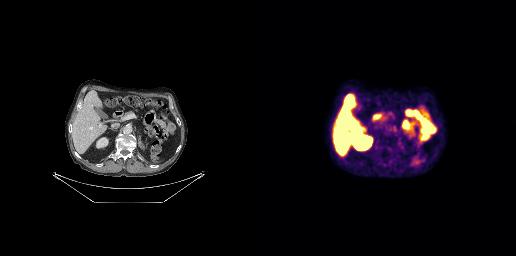
This slice has no annotated PSMA-avid lesion.